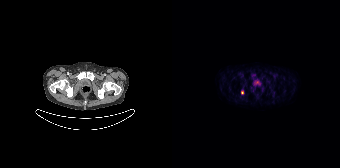
{"modality":"PSMA PET/CT","view":"axial","tracer":"18F-PSMA","image_size":[340,168],"boxes_on":"pet_panel","coord_format":"x0,y0,x1,y1","lesion_bboxes":[],"small_foci_centers":[[242,92]]}